Two-panel axial: CT | PSMA PET, 18F tracer. Acquired on Siemens Biograph mCT Flow 20. Slice 261 of 354. PET matrix 200×200, 4.1 mm in-plane voxel size.
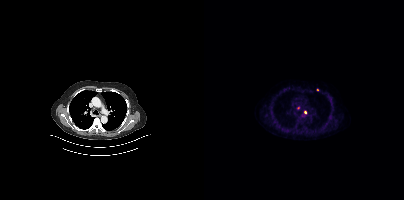
Coordinates are pixels of the whole 404×200 image, on the PET (right) panel. Small PSMA-avid foci (2 to 4 PET voxels across) near (center x, center y): (305, 112); (317, 89); (298, 107).